Technique: Left: CT. Right: PSMA PET, same axial level, [18F]PSMA-1007 tracer. acquired on Siemens Biograph mCT Flow 20. PET matrix 200×200, 4.1 mm in-plane voxel size.
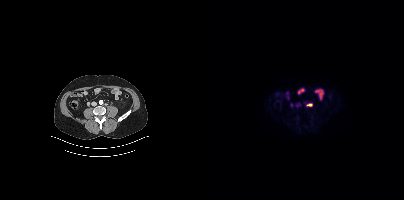
Findings: Coordinates are pixels of the whole 404×200 image, on the PET (right) panel. PSMA-avid tumor lesion bounding box (x1, y1, x2, y2): x1=307 y1=104 x2=312 y2=106.